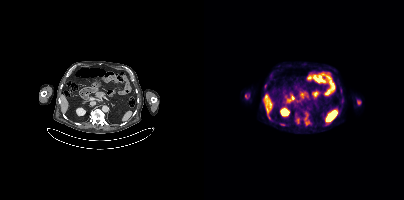
modality: PSMA PET/CT | tracer: [18F]PSMA-1007 | view: axial | PET matrix: 200×200
Coordinates are pixels of the whole 404×200 image, on the PET (right) panel. PSMA-avid tumor lesion bounding box (x1, y1, x2, y2): x1=281 y1=123 x2=285 y2=125. Small PSMA-avid focus (2 to 4 PET voxels across) near (center x, center y): (246, 95).